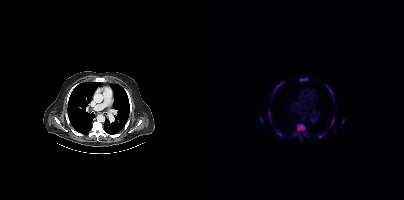
Coordinates are pixels of the whole 404×200 image, on the PET (right) panel. (showing 10 of 12 foci) PSMA-avid tumor lesion bounding boxes (x0,y0,x1,y1): [292,123,305,140]; [326,85,333,95]; [276,131,283,136]; [300,78,307,81]; [268,111,270,118]; [331,118,333,125]; [318,135,323,137]; [342,119,344,123]. Small PSMA-avid foci (2 to 4 PET voxels across) near (center x, center y): (261, 119); (313, 121). Paired axial CT (left) and PSMA PET (right), 18F tracer. Slice 293 of 423.